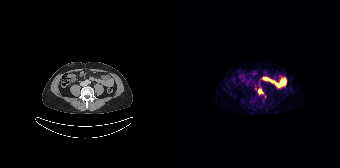
Technique: Two-panel axial: CT | PSMA PET, [68Ga]Ga-PSMA-11 tracer. acquired on Siemens Biograph 64-4R TruePoint. slice 80 of 195. PET matrix 168×168, 4.1 mm in-plane voxel size.
Findings: Coordinates are pixels of the whole 340×168 image, on the PET (right) panel. PSMA-avid tumor lesion bounding box (x0,y0,x1,y1): [258,89,266,98].